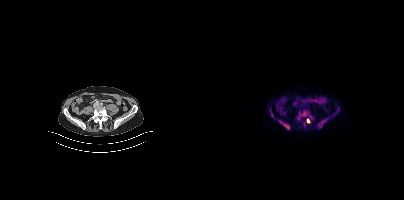
{"modality":"PSMA PET/CT","view":"axial","tracer":"18F","image_size":[404,200],"boxes_on":"pet_panel","coord_format":"x0,y0,x1,y1","lesion_bboxes":[[298,110,309,118],[318,119,326,128],[279,120,289,129]],"small_foci_centers":[[308,120]]}